Left: CT. Right: PSMA PET, same axial level, 18F tracer. Slice 127 of 411. PET matrix 200×200, 4.1 mm in-plane voxel size.
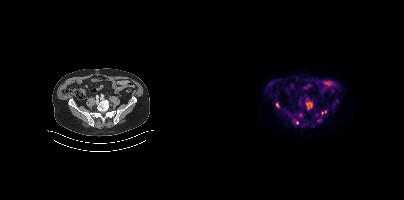
Coordinates are pixels of the whole 404×200 image, on the PET (right) panel. PSMA-avid tumor lesion bounding boxes (partial; 1 more focus not listed):
| # | x0 | y0 | x1 | y1 |
|---|---|---|---|---|
| 1 | 306 | 102 | 312 | 109 |
| 2 | 321 | 111 | 326 | 115 |
| 3 | 276 | 103 | 279 | 107 |
Small PSMA-avid foci (2 to 4 PET voxels across) near (center x, center y): (318, 120); (297, 122).